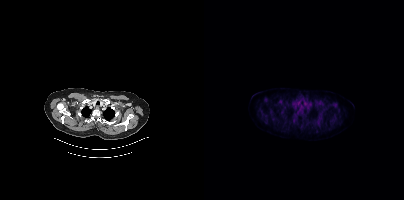
Only PSMA-avid lesion pieces thinner than 2 PET voxels on this slice (not listed).